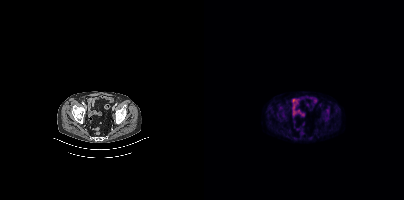
Technique: Two-panel axial: CT | PSMA PET, 18F-PSMA tracer.
Findings: Only PSMA-avid lesion pieces thinner than 2 PET voxels on this slice (not listed).